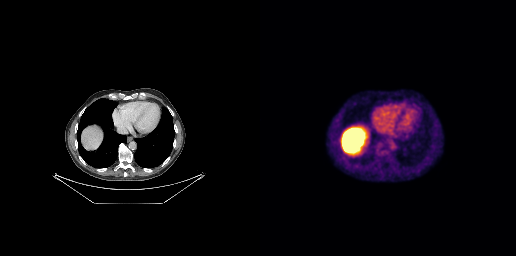
Technique: Two-panel axial: CT | PSMA PET, 18F tracer. acquired on GE Discovery 690. slice 167 of 263.
Findings: No PSMA-avid tumor lesions on this slice.